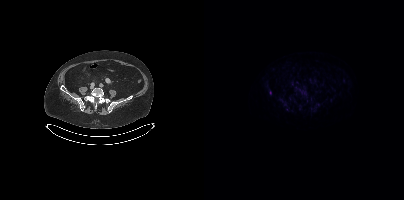
{"image_size":[404,200],"boxes_on":"pet_panel","coord_format":"x0,y0,x1,y1","lesion_bboxes":[],"small_foci_centers":[[270,92]],"modality":"PSMA PET/CT","view":"axial","tracer":"18F-PSMA"}